Left: CT. Right: PSMA PET, same axial level, 18F-PSMA tracer. Slice 112 of 397.
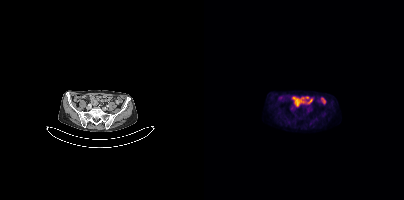
This slice has no annotated PSMA-avid lesion.